modality: PSMA PET/CT | tracer: 18F | view: axial | PET matrix: 200×200
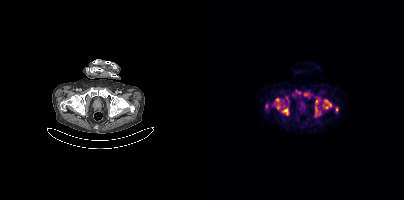
Coordinates are pixels of the whole 404×200 image, on the PET (right) panel. (showing 10 of 13 foci) PSMA-avid tumor lesion bounding boxes (x0, y0)-(x1, y1): (323, 99)-(331, 108); (281, 108)-(288, 114); (285, 96)-(289, 103); (277, 104)-(280, 109); (265, 103)-(268, 108); (315, 107)-(317, 113); (336, 107)-(337, 111). Small PSMA-avid foci (2 to 4 PET voxels across) near (center x, center y): (316, 101); (298, 92); (277, 100).